- Left: CT. Right: PSMA PET, same axial level, 18F-PSMA tracer
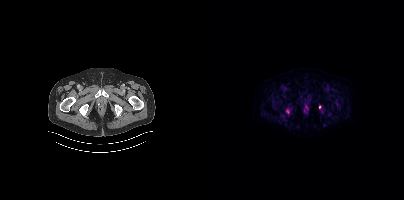
Findings: Coordinates are pixels of the whole 404×200 image, on the PET (right) panel. Small PSMA-avid focus (2 to 4 PET voxels across) near (center x, center y): (319, 106).